Left: CT. Right: PSMA PET, same axial level, 18F tracer. Acquired on Siemens Biograph mCT Flow 20. PET matrix 200×200, 4.1 mm in-plane voxel size.
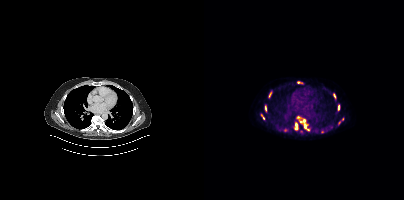
Coordinates are pixels of the whole 404×200 image, on the PET (right) panel. PSMA-avid tumor lesion bounding boxes (partial; 1 more focus not listed):
| # | x0 | y0 | x1 | y1 |
|---|---|---|---|---|
| 1 | 297 | 116 | 309 | 130 |
| 2 | 294 | 122 | 298 | 130 |
| 3 | 338 | 105 | 339 | 110 |
| 4 | 333 | 94 | 335 | 98 |
| 5 | 265 | 106 | 266 | 110 |
| 6 | 269 | 93 | 271 | 97 |
Small PSMA-avid foci (2 to 4 PET voxels across) near (center x, center y): (263, 117); (298, 82).